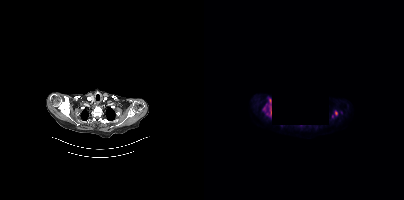
Coordinates are pixels of the whole 404×200 image, on the PET (right) panel. PSMA-avid tumor lesion bounding boxes:
| # | x0 | y0 | x1 | y1 |
|---|---|---|---|---|
| 1 | 263 | 99 | 271 | 118 |
| 2 | 335 | 111 | 337 | 115 |
Small PSMA-avid focus (2 to 4 PET voxels across) near (center x, center y): (332, 116).
Paired axial CT (left) and PSMA PET (right), 18F tracer. Acquired on Siemens Biograph mCT Flow 20. Slice position z = -874 mm. PET matrix 200×200, 4.1 mm in-plane voxel size. Some pixels were blanked for anonymization.